Left: CT. Right: PSMA PET, same axial level, 18F tracer.
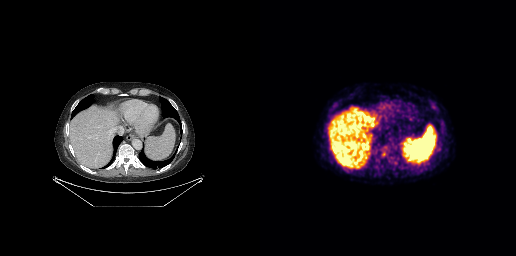
This slice has no annotated PSMA-avid lesion.